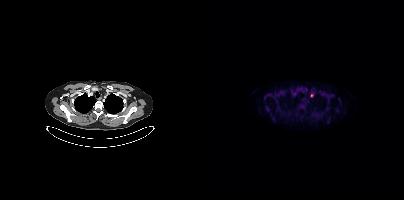
{"modality":"PSMA PET/CT","view":"axial","tracer":"[18F]PSMA-1007","image_size":[404,200],"boxes_on":"pet_panel","coord_format":"x0,y0,x1,y1","lesion_bboxes":[],"small_foci_centers":[[311,95]]}